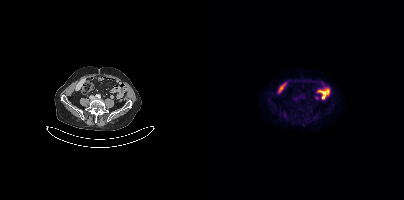
{"modality":"PSMA PET/CT","view":"axial","tracer":"[18F]PSMA-1007","image_size":[404,200],"boxes_on":"pet_panel","coord_format":"x0,y0,x1,y1","psma_avid_lesions":false}